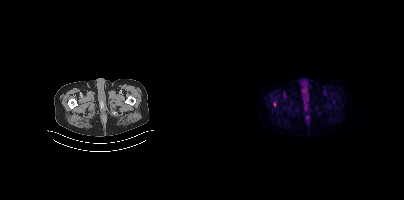
Coordinates are pixels of the whole 404×200 image, on the PET (right) panel. PSMA-avid tumor lesion bounding box (x1, y1, x2, y2): x1=274 y1=102 x2=275 y2=106.